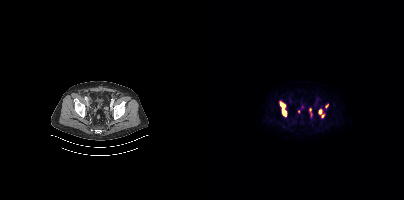
Coordinates are pixels of the whole 404×200 image, on the PET (right) panel. (showing 5 of 6 foci) PSMA-avid tumor lesion bounding boxes (x1, y1, x2, y2): x1=280 y1=101 x2=286 y2=116; x1=318 y1=109 x2=324 y2=117. Small PSMA-avid foci (2 to 4 PET voxels across) near (center x, center y): (326, 105); (310, 109); (298, 111).
modality: PSMA PET/CT | tracer: [18F]PSMA-1007 | view: axial | PET matrix: 200×200